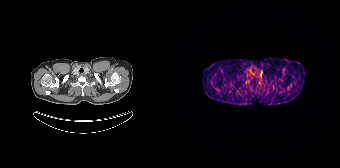
Coordinates are pixels of the whole 340×168 image, on the PET (right) panel. PSMA-avid tumor lesion bounding box (x0,y0,x1,y1): [260,71,262,76]. Paired axial CT (left) and PSMA PET (right), 68Ga-PSMA tracer.